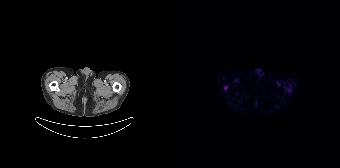
Coordinates are pixels of the whole 340×168 image, on the PET (right) panel. Small PSMA-avid focus (2 to 4 PET voxels across) near (center x, center y): (225, 87).